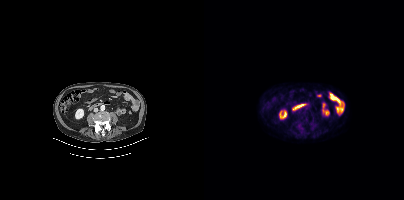
Paired axial CT (left) and PSMA PET (right), [18F]PSMA-1007 tracer. Acquired on Siemens Biograph mCT Flow 20. PET matrix 200×200, 4.1 mm in-plane voxel size. No tumor lesions annotated on this slice.